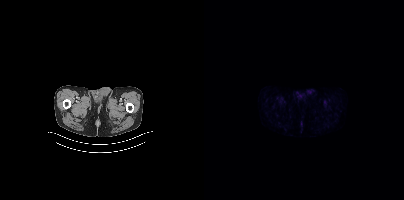
modality: PSMA PET/CT | tracer: 18F-PSMA | view: axial | PET matrix: 200×200
No tumor lesions annotated on this slice.